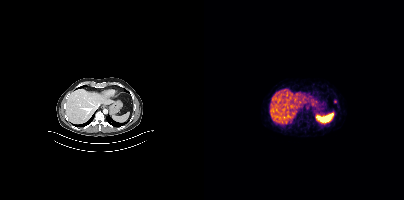
Only PSMA-avid lesion pieces thinner than 2 PET voxels on this slice (not listed). Two-panel axial: CT | PSMA PET, [68Ga]Ga-PSMA-11 tracer. Acquired on Siemens Biograph mCT Flow 20. Slice position z = -1138 mm. PET matrix 200×200, 4.1 mm in-plane voxel size.